Technique: Two-panel axial: CT | PSMA PET, 18F tracer. acquired on Siemens Biograph mCT Flow 20. slice position z = -940 mm.
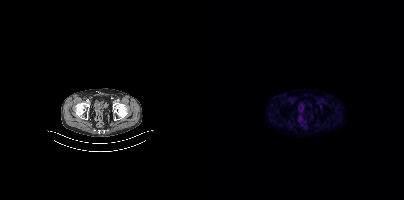
Findings: This slice has no annotated PSMA-avid lesion.